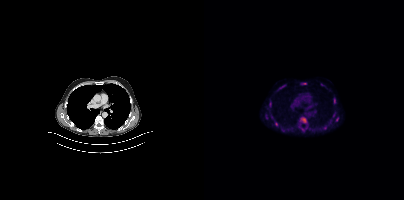
Coordinates are pixels of the whole 404×200 image, on the PET (right) panel. (showing 6 of 7 foci) PSMA-avid tumor lesion bounding boxes (x0,y0,x1,y1): [301,82,306,84] [336,117,338,121] [269,102,271,106] [333,113,335,117]. Small PSMA-avid foci (2 to 4 PET voxels across) near (center x, center y): (276, 123) (330, 121). Two-panel axial: CT | PSMA PET, 18F tracer. Acquired on Siemens Biograph mCT Flow 20. PET matrix 200×200, 4.1 mm in-plane voxel size.